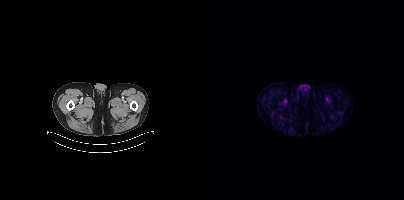
{"image_size":[404,200],"boxes_on":"pet_panel","coord_format":"x0,y0,x1,y1","psma_avid_lesions":false,"modality":"PSMA PET/CT","view":"axial","tracer":"68Ga-PSMA"}